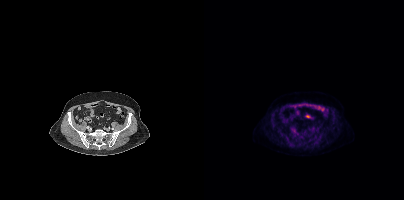
No tumor lesions annotated on this slice.